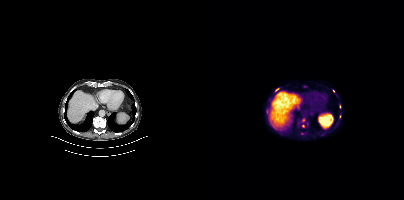
Coordinates are pixels of the whole 404×200 image, on the PET (right) panel. (showing 5 of 6 foci) PSMA-avid tumor lesion bounding box (x0, y0)-(x1, y1): (266, 109)-(268, 113). Small PSMA-avid foci (2 to 4 PET voxels across) near (center x, center y): (340, 106); (276, 89); (339, 116); (333, 90).